- an anonymization step blacked out a rectangle over the head in this scan
- Left: CT. Right: PSMA PET, same axial level, 18F tracer
- slice 237 of 263
- PET matrix 256×256, 2.7 mm in-plane voxel size
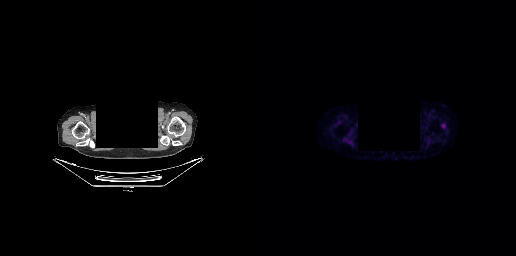
Findings: No tumor lesions annotated on this slice.